Technique: Paired axial CT (left) and PSMA PET (right), [68Ga]Ga-PSMA-11 tracer. slice position z = -770 mm. PET matrix 168×168, 4.1 mm in-plane voxel size.
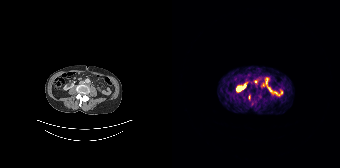
Findings: Only PSMA-avid lesion pieces thinner than 2 PET voxels on this slice (not listed).